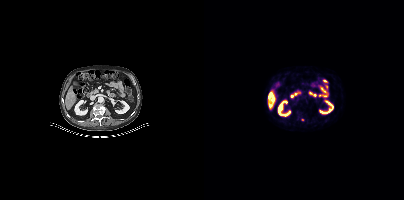
{"modality":"PSMA PET/CT","view":"axial","tracer":"18F-PSMA","image_size":[404,200],"boxes_on":"pet_panel","coord_format":"x0,y0,x1,y1","lesion_bboxes":[],"small_foci_centers":[[302,119]]}